Technique: Two-panel axial: CT | PSMA PET, 68Ga tracer.
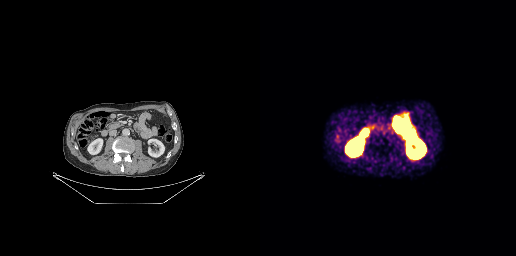
Findings: Negative for PSMA-avid disease on this slice.